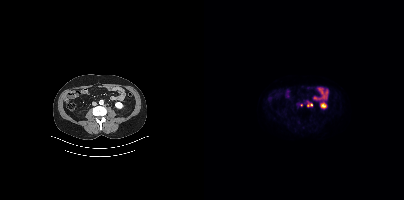
{"modality":"PSMA PET/CT","view":"axial","tracer":"18F-PSMA","image_size":[404,200],"boxes_on":"pet_panel","coord_format":"x0,y0,x1,y1","lesion_bboxes":[[307,103,312,106]],"small_foci_centers":[[301,104]]}